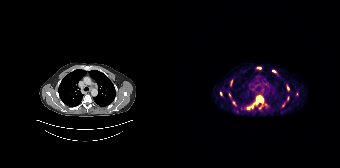
Coordinates are pixels of the whole 340×168 image, on the PET (right) panel. PSMA-avid tumor lesion bounding boxes (partial; 2 more foci not listed):
| # | x0 | y0 | x1 | y1 |
|---|---|---|---|---|
| 1 | 246 | 96 | 263 | 109 |
| 2 | 287 | 85 | 289 | 90 |
| 3 | 272 | 70 | 276 | 72 |
| 4 | 257 | 67 | 261 | 69 |
| 5 | 231 | 80 | 232 | 85 |
| 6 | 233 | 101 | 235 | 105 |
Small PSMA-avid foci (2 to 4 PET voxels across) near (center x, center y): (221, 93); (283, 105); (229, 95); (287, 98).
Left: CT. Right: PSMA PET, same axial level, 68Ga-PSMA tracer. Acquired on Siemens Biograph 64-4R TruePoint. Slice 145 of 195.